modality: PSMA PET/CT | tracer: 18F | view: axial | PET matrix: 168×168
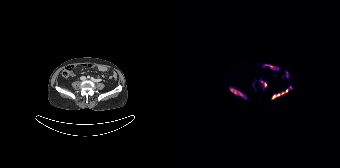
Coordinates are pixels of the whole 340×168 image, on the PET (right) panel. (showing 4 of 5 foci) PSMA-avid tumor lesion bounding boxes (x0, y0)-(x1, y1): (271, 89)-(288, 99) | (230, 89)-(245, 97) | (260, 80)-(266, 87). Small PSMA-avid focus (2 to 4 PET voxels across) near (center x, center y): (290, 87).